Technique: Two-panel axial: CT | PSMA PET, 18F tracer. acquired on Siemens Biograph mCT Flow 20. slice position z = -1076 mm. PET matrix 200×200, 4.1 mm in-plane voxel size.
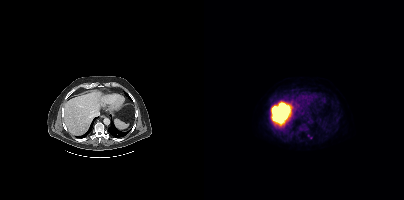
Findings: Only PSMA-avid lesion pieces thinner than 2 PET voxels on this slice (not listed).